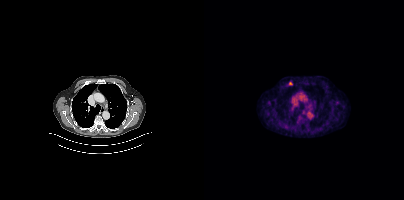
modality: PSMA PET/CT | tracer: [18F]PSMA-1007 | view: axial
Coordinates are pixels of the whole 404×200 image, on the PET (right) panel. PSMA-avid tumor lesion bounding box (x1, y1, x2, y2): x1=288 y1=81 x2=292 y2=85.